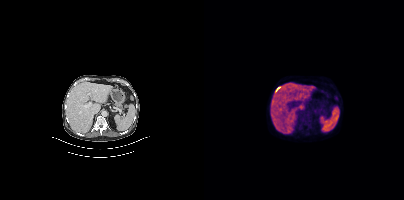
Left: CT. Right: PSMA PET, same axial level, 18F-PSMA tracer. Acquired on Siemens Biograph mCT Flow 20. PET matrix 200×200, 4.1 mm in-plane voxel size. No tumor lesions annotated on this slice.